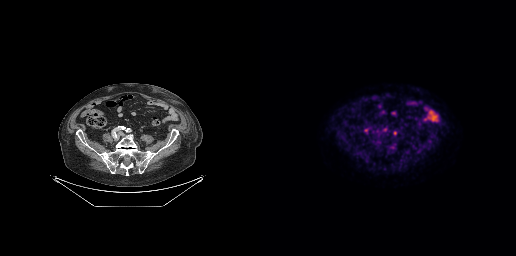
{"image_size":[516,256],"boxes_on":"pet_panel","coord_format":"x0,y0,x1,y1","lesion_bboxes":[],"small_foci_centers":[[395,133]],"modality":"PSMA PET/CT","view":"axial","tracer":"18F-PSMA"}